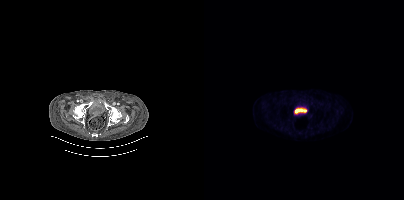
This slice has no annotated PSMA-avid lesion.